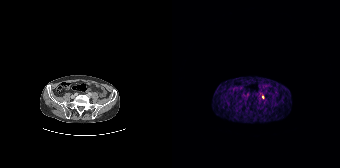
- Left: CT. Right: PSMA PET, same axial level, 68Ga tracer
- acquired on Siemens Biograph 64-4R TruePoint
Findings: Only PSMA-avid lesion pieces thinner than 2 PET voxels on this slice (not listed).